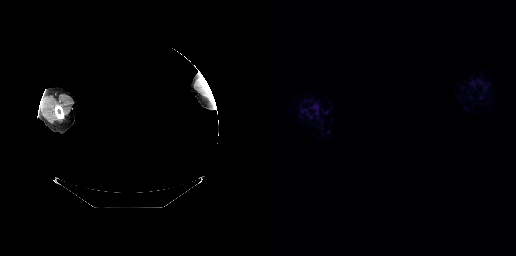
Negative for PSMA-avid disease on this slice. A rectangle over the head was blacked out to remove identifiable facial features. Left: CT. Right: PSMA PET, same axial level, [68Ga]Ga-PSMA-11 tracer.